Paired axial CT (left) and PSMA PET (right), 18F tracer. Slice 85 of 373. PET matrix 200×200, 4.1 mm in-plane voxel size.
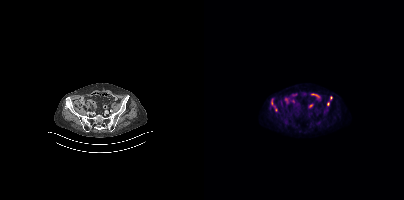
Coordinates are pixels of the whole 404×200 image, on the PET (right) panel. PSMA-avid tumor lesion bounding boxes:
| # | x0 | y0 | x1 | y1 |
|---|---|---|---|---|
| 1 | 271 | 99 | 277 | 111 |
| 2 | 330 | 96 | 332 | 100 |
Small PSMA-avid focus (2 to 4 PET voxels across) near (center x, center y): (328, 103).